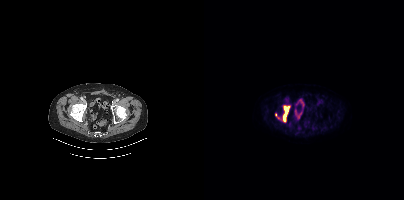
- Two-panel axial: CT | PSMA PET, 18F tracer
- slice 88 of 401
- PET matrix 200×200, 4.1 mm in-plane voxel size
Findings: Coordinates are pixels of the whole 404×200 image, on the PET (right) panel. (showing 1 of 2 foci) PSMA-avid tumor lesion bounding box (x1, y1, x2, y2): x1=283 y1=106 x2=289 y2=121.